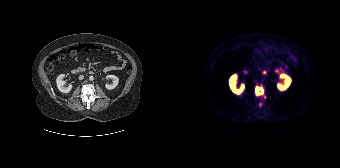
Findings: Coordinates are pixels of the whole 340×168 image, on the PET (right) panel. PSMA-avid tumor lesion bounding box (x0,y0,x1,y1): [255,86,265,98]. Small PSMA-avid focus (2 to 4 PET voxels across) near (center x, center y): (260, 104).
Technique: Paired axial CT (left) and PSMA PET (right), 68Ga tracer.